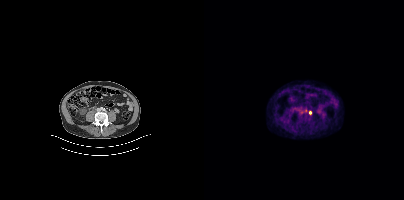
Coordinates are pixels of the whole 404×200 image, on the PET (right) panel. PSMA-avid tumor lesion bounding boxes:
| # | x0 | y0 | x1 | y1 |
|---|---|---|---|---|
| 1 | 297 | 109 | 300 | 113 |
Small PSMA-avid focus (2 to 4 PET voxels across) near (center x, center y): (310, 112).
Left: CT. Right: PSMA PET, same axial level, [18F]PSMA-1007 tracer.